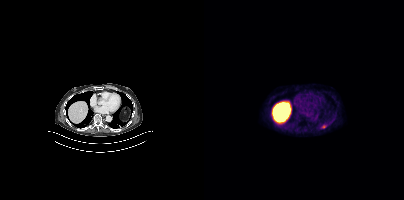
Two-panel axial: CT | PSMA PET, [18F]PSMA-1007 tracer. Acquired on Siemens Biograph mCT Flow 20. Slice position z = -590 mm. PET matrix 200×200, 4.1 mm in-plane voxel size. Coordinates are pixels of the whole 404×200 image, on the PET (right) panel. PSMA-avid tumor lesion bounding box (x1, y1, x2, y2): x1=321 y1=124 x2=326 y2=128.